Paired axial CT (left) and PSMA PET (right), 68Ga tracer. Slice 180 of 444.
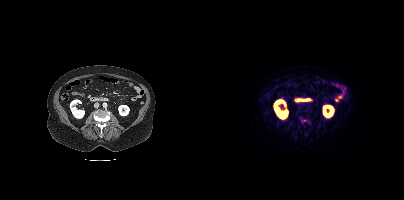
Only PSMA-avid lesion pieces thinner than 2 PET voxels on this slice (not listed).